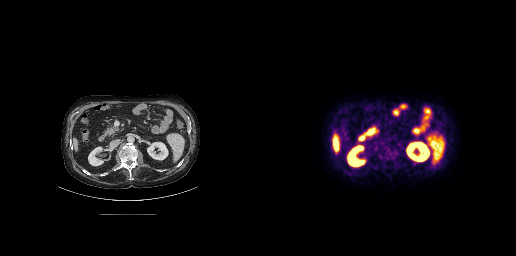
This slice has no annotated PSMA-avid lesion. Left: CT. Right: PSMA PET, same axial level, [18F]PSMA-1007 tracer. PET matrix 256×256, 2.7 mm in-plane voxel size.